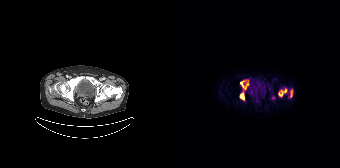
Coordinates are pixels of the whole 340×168 image, on the PET (right) panel. PSMA-avid tumor lesion bounding boxes (x0,y0,x1,y1): [240,80,248,89], [278,88,286,96], [240,92,244,100], [290,89,292,97].